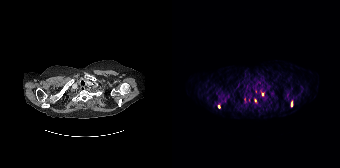
Technique: Two-panel axial: CT | PSMA PET, 68Ga tracer. acquired on Siemens Biograph 64-4R TruePoint. slice 169 of 195. PET matrix 168×168, 4.1 mm in-plane voxel size.
Findings: Coordinates are pixels of the whole 340×168 image, on the PET (right) panel. PSMA-avid tumor lesion bounding box (x0,y0,x1,y1): [291,101,292,106]. Small PSMA-avid foci (2 to 4 PET voxels across) near (center x, center y): (219, 106) (245, 99) (262, 94) (255, 100).